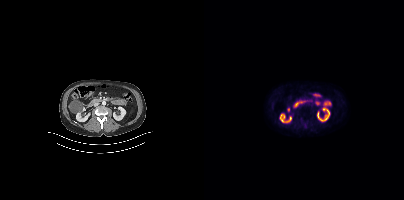
{"modality":"PSMA PET/CT","view":"axial","tracer":"[18F]PSMA-1007","image_size":[404,200],"boxes_on":"pet_panel","coord_format":"x0,y0,x1,y1","psma_avid_lesions":false}